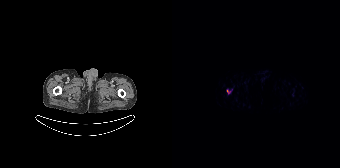
Coordinates are pixels of the whole 340×168 image, on the PET (right) panel. PSMA-avid tumor lesion bounding box (x1, y1, x2, y2): x1=226 y1=89 x2=232 y2=94.